Two-panel axial: CT | PSMA PET, [18F]PSMA-1007 tracer. Slice position z = -1352 mm.
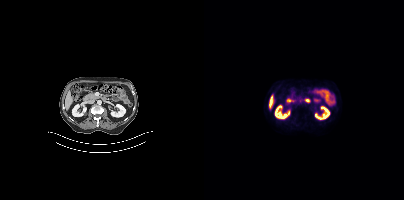
Negative for PSMA-avid disease on this slice.